Paired axial CT (left) and PSMA PET (right), [18F]PSMA-1007 tracer. PET matrix 256×256, 2.7 mm in-plane voxel size.
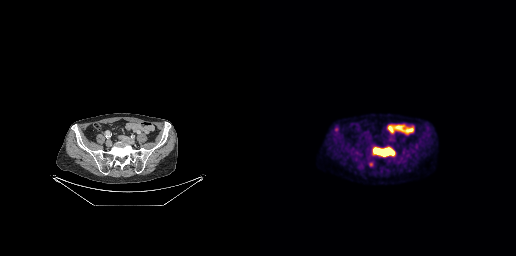
Coordinates are pixels of the whole 516×256 image, on the PET (right) panel. PSMA-avid tumor lesion bounding boxes:
| # | x0 | y0 | x1 | y1 |
|---|---|---|---|---|
| 1 | 373 | 148 | 394 | 155 |
Small PSMA-avid focus (2 to 4 PET voxels across) near (center x, center y): (370, 164).